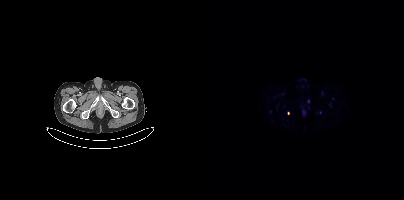
{"modality":"PSMA PET/CT","view":"axial","tracer":"68Ga-PSMA","image_size":[404,200],"boxes_on":"pet_panel","coord_format":"x0,y0,x1,y1","lesion_bboxes":[],"small_foci_centers":[[288,113],[320,112],[308,100]]}